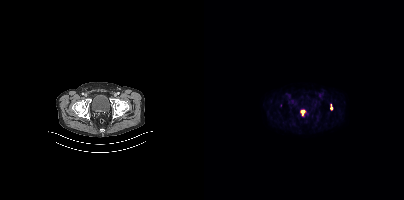
Coordinates are pixels of the whole 404×200 image, on the PET (right) panel. (showing 1 of 2 foci) Small PSMA-avid focus (2 to 4 PET voxels across) near (center x, center y): (331, 108).
modality: PSMA PET/CT | tracer: [18F]PSMA-1007 | view: axial | PET matrix: 200×200